- Two-panel axial: CT | PSMA PET, 68Ga tracer
- slice position z = -1455 mm
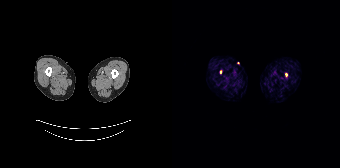
Findings: Coordinates are pixels of the whole 340×168 image, on the PET (right) panel. (showing 1 of 2 foci) Small PSMA-avid focus (2 to 4 PET voxels across) near (center x, center y): (286, 74).